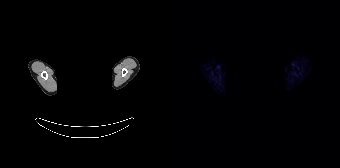
{"image_size":[340,168],"boxes_on":"pet_panel","coord_format":"x0,y0,x1,y1","psma_avid_lesions":false,"de-identification":"face masked with black rectangle","modality":"PSMA PET/CT","view":"axial","tracer":"68Ga"}